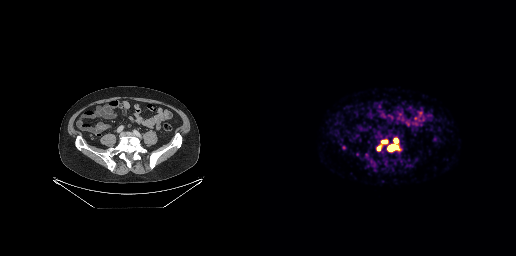
Technique: Paired axial CT (left) and PSMA PET (right), [68Ga]Ga-PSMA-11 tracer. slice 87 of 263. PET matrix 256×256, 2.7 mm in-plane voxel size.
Findings: Coordinates are pixels of the whole 516×256 image, on the PET (right) panel. PSMA-avid tumor lesion bounding boxes (x0, y0)-(x1, y1): (387, 138)-(399, 151) / (381, 140)-(387, 143) / (377, 146)-(380, 150).